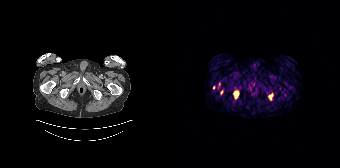
Coordinates are pixels of the whole 340×168 image, on the PET (right) panel. PSMA-avid tumor lesion bounding boxes (partial; 1 more focus not listed):
| # | x0 | y0 | x1 | y1 |
|---|---|---|---|---|
| 1 | 234 | 91 | 238 | 97 |
| 2 | 269 | 94 | 272 | 99 |
Small PSMA-avid focus (2 to 4 PET voxels across) near (center x, center y): (222, 91).
Paired axial CT (left) and PSMA PET (right), 68Ga-PSMA tracer.